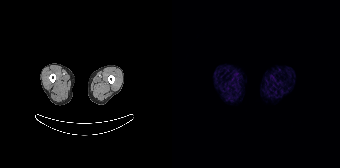
Negative for PSMA-avid disease on this slice.